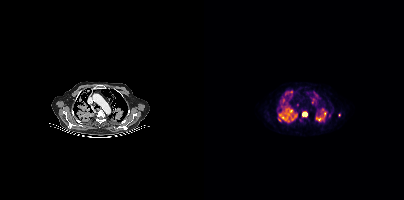
Paired axial CT (left) and PSMA PET (right), 18F tracer.
Coordinates are pixels of the whole 404×200 image, on the PET (right) panel. PSMA-avid tumor lesion bounding boxes (partial; 3 more foci not listed):
| # | x0 | y0 | x1 | y1 |
|---|---|---|---|---|
| 1 | 278 | 108 | 292 | 121 |
| 2 | 316 | 108 | 325 | 121 |
| 3 | 285 | 90 | 292 | 97 |
| 4 | 302 | 111 | 307 | 116 |
| 5 | 281 | 98 | 285 | 102 |
| 6 | 291 | 114 | 296 | 120 |
| 7 | 312 | 98 | 314 | 103 |
Small PSMA-avid foci (2 to 4 PET voxels across) near (center x, center y): (316, 94); (297, 104).